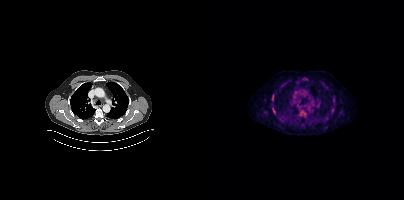
Paired axial CT (left) and PSMA PET (right), 18F tracer. Slice position z = 1646 mm.
Coordinates are pixels of the whole 404×200 image, on the PET (right) panel. PSMA-avid tumor lesion bounding boxes (partial; 1 more focus not listed):
| # | x0 | y0 | x1 | y1 |
|---|---|---|---|---|
| 1 | 301 | 112 | 305 | 116 |
| 2 | 272 | 108 | 275 | 112 |
Small PSMA-avid focus (2 to 4 PET voxels across) near (center x, center y): (272, 98).